Left: CT. Right: PSMA PET, same axial level, [18F]PSMA-1007 tracer.
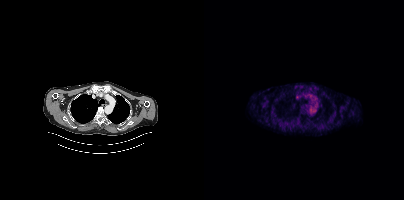
No tumor lesions annotated on this slice.